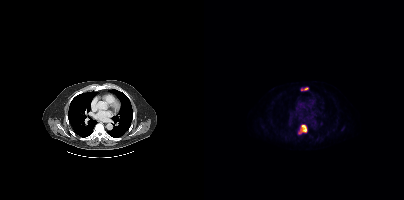
{"modality":"PSMA PET/CT","view":"axial","tracer":"18F","image_size":[404,200],"boxes_on":"pet_panel","coord_format":"x0,y0,x1,y1","lesion_bboxes":[[298,125,307,134],[304,87,308,90]],"small_foci_centers":[[301,89]]}